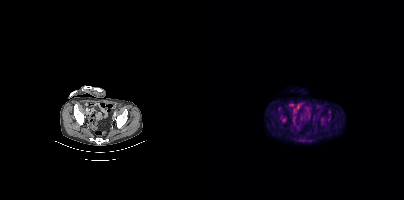
Technique: Two-panel axial: CT | PSMA PET, 18F tracer. PET matrix 200×200, 4.1 mm in-plane voxel size.
Findings: Coordinates are pixels of the whole 404×200 image, on the PET (right) panel. PSMA-avid tumor lesion bounding box (x0, y0)-(x1, y1): (328, 113)-(330, 117). Small PSMA-avid foci (2 to 4 PET voxels across) near (center x, center y): (283, 119) | (303, 140) | (298, 139).